modality: PSMA PET/CT | tracer: 18F-PSMA | view: axial
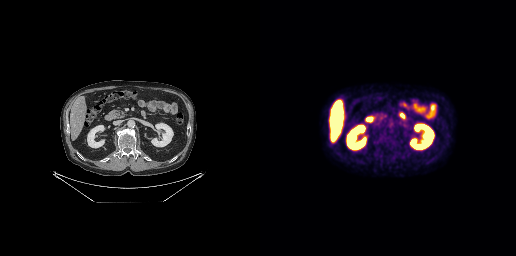
This slice has no annotated PSMA-avid lesion.